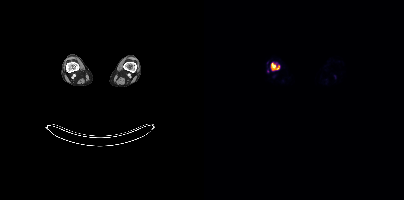
- Left: CT. Right: PSMA PET, same axial level, [18F]PSMA-1007 tracer
Findings: Coordinates are pixels of the whole 404×200 image, on the PET (right) panel. PSMA-avid tumor lesion bounding box (x1, y1, x2, y2): x1=271 y1=63 x2=279 y2=70.